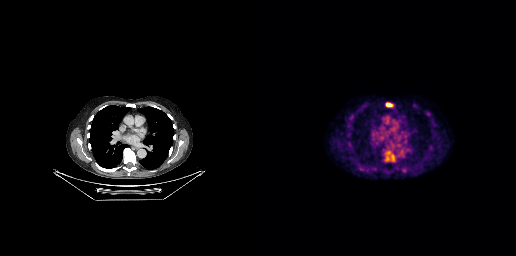
Technique: Two-panel axial: CT | PSMA PET, 18F tracer. PET matrix 256×256, 2.7 mm in-plane voxel size.
Findings: Coordinates are pixels of the whole 516×256 image, on the PET (right) panel. (showing 3 of 5 foci) PSMA-avid tumor lesion bounding boxes (x1, y1, x2, y2): x1=384 y1=150 x2=395 y2=162; x1=386 y1=103 x2=392 y2=106. Small PSMA-avid focus (2 to 4 PET voxels across) near (center x, center y): (398, 155).